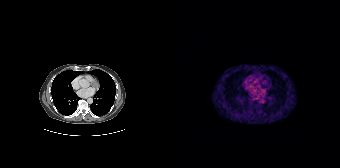
Left: CT. Right: PSMA PET, same axial level, 68Ga tracer. Slice position z = -468 mm. Negative for PSMA-avid disease on this slice.